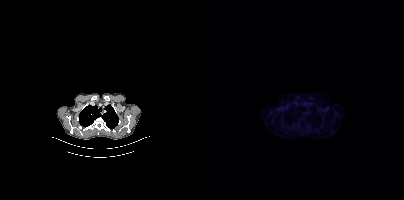
This slice has no annotated PSMA-avid lesion.